Paired axial CT (left) and PSMA PET (right), 18F-PSMA tracer.
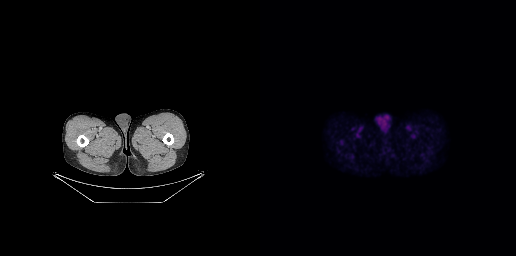
Coordinates are pixels of the whole 516×256 image, on the PET (right) panel. PSMA-avid tumor lesion bounding boxes:
| # | x0 | y0 | x1 | y1 |
|---|---|---|---|---|
| 1 | 339 | 140 | 344 | 145 |